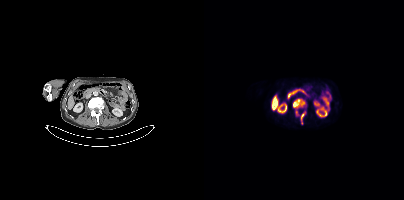
{"modality":"PSMA PET/CT","view":"axial","tracer":"18F","image_size":[404,200],"boxes_on":"pet_panel","coord_format":"x0,y0,x1,y1","partial":true,"lesion_bboxes":[[293,99,304,115],[301,112,305,119]]}